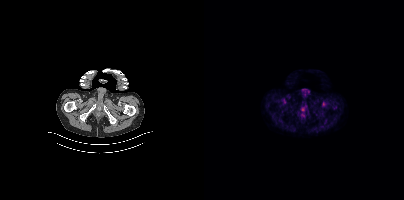
{"modality":"PSMA PET/CT","view":"axial","tracer":"18F-PSMA","image_size":[404,200],"boxes_on":"pet_panel","coord_format":"x0,y0,x1,y1","psma_avid_lesions":false}